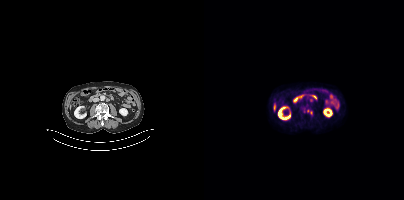
Paired axial CT (left) and PSMA PET (right), 18F tracer. Slice 171 of 423. PET matrix 200×200, 4.1 mm in-plane voxel size. Coordinates are pixels of the whole 404×200 image, on the PET (right) panel. (showing 1 of 2 foci) PSMA-avid tumor lesion bounding box (x0, y0)-(x1, y1): (307, 110)-(312, 114).